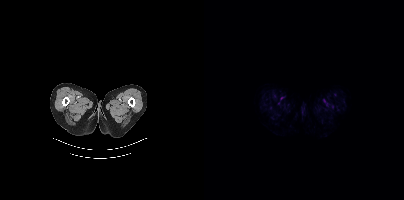
This slice has no annotated PSMA-avid lesion.
modality: PSMA PET/CT | tracer: [18F]PSMA-1007 | view: axial | PET matrix: 200×200